modality: PSMA PET/CT | tracer: 68Ga-PSMA | view: axial
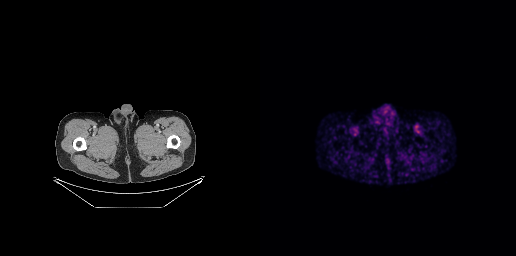
No PSMA-avid tumor lesions on this slice.